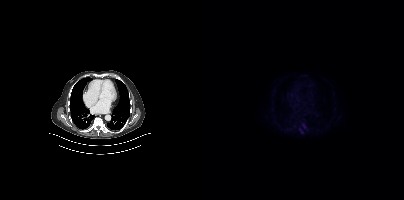
Coordinates are pixels of the whole 404×200 image, on the PET (right) panel. PSMA-avid tumor lesion bounding boxes (x0, y0)-(x1, y1): (298, 128)-(304, 134); (301, 123)-(306, 127).